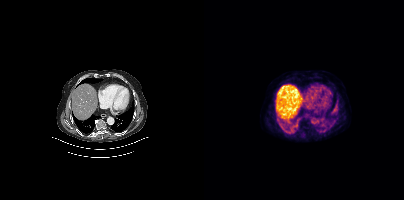
This slice has no annotated PSMA-avid lesion.